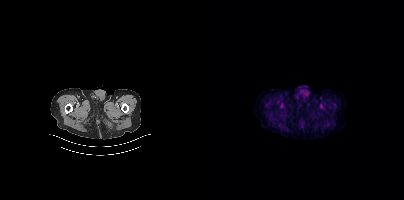
modality: PSMA PET/CT | tracer: [18F]PSMA-1007 | view: axial | PET matrix: 200×200
No tumor lesions annotated on this slice.